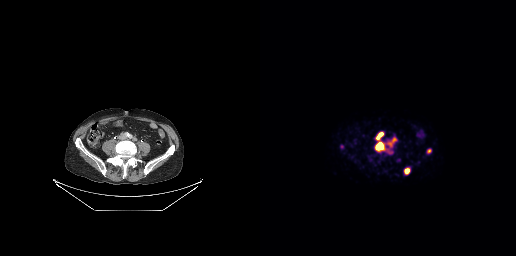
Coordinates are pixels of the whole 516×256 image, on the PET (right) panel. (showing 4 of 5 foci) PSMA-avid tumor lesion bounding boxes (x1, y1, x2, y2): x1=375 y1=142 x2=385 y2=151 / x1=377 y1=132 x2=383 y2=139 / x1=405 y1=169 x2=409 y2=173 / x1=427 y1=149 x2=431 y2=152.